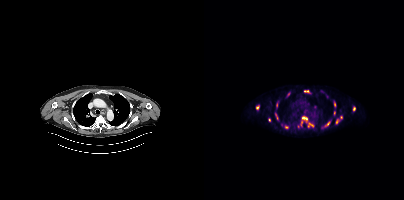
Left: CT. Right: PSMA PET, same axial level, 18F-PSMA tracer. Slice 274 of 401.
Coordinates are pixels of the whole 404×200 image, on the PET (right) panel. PSMA-avid tumor lesion bounding boxes (partial; 4 more foci not listed):
| # | x0 | y0 | x1 | y1 |
|---|---|---|---|---|
| 1 | 321 | 121 | 330 | 128 |
| 2 | 308 | 123 | 314 | 127 |
| 3 | 302 | 117 | 307 | 119 |
| 4 | 336 | 119 | 339 | 123 |
| 5 | 334 | 102 | 335 | 106 |
| 6 | 304 | 90 | 308 | 92 |
| 7 | 275 | 114 | 277 | 119 |
Small PSMA-avid foci (2 to 4 PET voxels across) near (center x, center y): (286, 127); (353, 108); (341, 117); (276, 104); (257, 107); (315, 106); (334, 113); (269, 120).